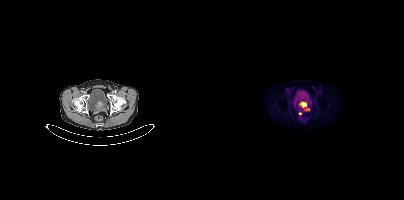
Technique: Left: CT. Right: PSMA PET, same axial level, [18F]PSMA-1007 tracer.
Findings: Coordinates are pixels of the whole 404×200 image, on the PET (right) panel. PSMA-avid tumor lesion bounding box (x0,y0,x1,y1): [299,101,309,110]. Small PSMA-avid focus (2 to 4 PET voxels across) near (center x, center y): (300, 113).